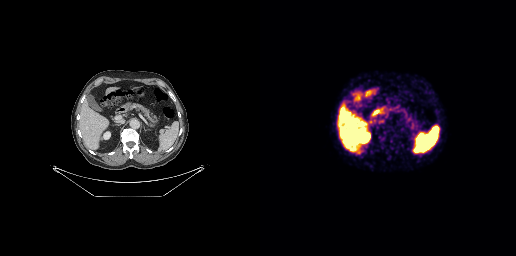
Findings: Coordinates are pixels of the whole 516×256 image, on the PET (right) panel. PSMA-avid tumor lesion bounding box (x0,y0,x1,y1): [419,132,423,135].
Technique: Left: CT. Right: PSMA PET, same axial level, [68Ga]Ga-PSMA-11 tracer.